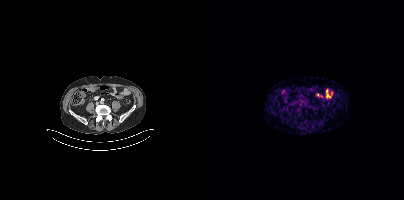
No PSMA-avid tumor lesions on this slice.
modality: PSMA PET/CT | tracer: 68Ga | view: axial